Paired axial CT (left) and PSMA PET (right), 18F-PSMA tracer. Acquired on Siemens Biograph mCT Flow 20. PET matrix 200×200, 4.1 mm in-plane voxel size.
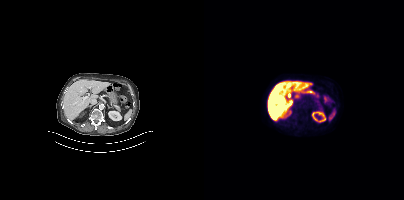
No PSMA-avid tumor lesions on this slice.